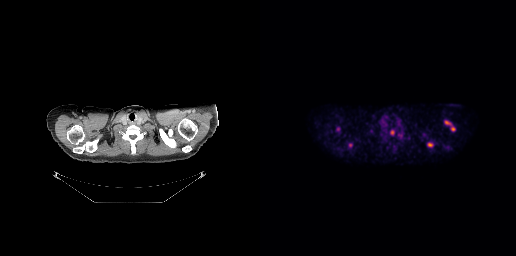
Coordinates are pixels of the whole 516×256 image, on the PET (right) panel. PSMA-avid tumor lesion bounding boxes (x0,y0,x1,y1): [444,120,455,131]; [427,142,433,147]; [336,127,340,131]; [391,130,393,134]. Small PSMA-avid focus (2 to 4 PET voxels across) near (center x, center y): (350, 145).